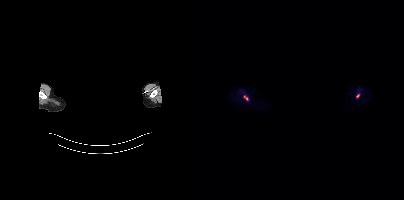
Coordinates are pixels of the whole 404×200 image, on the PET (right) panel. Small PSMA-avid foci (2 to 4 PET voxels across) near (center x, center y): (245, 97); (358, 96). An anonymization step blacked out a rectangle over the head in this scan. Paired axial CT (left) and PSMA PET (right), 18F tracer. Acquired on Siemens Biograph mCT Flow 20.